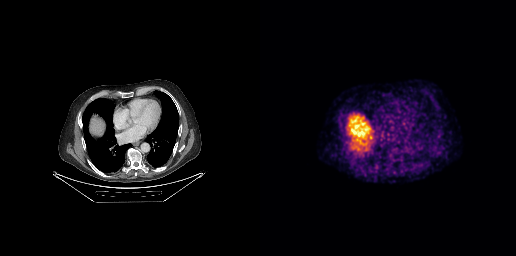
Paired axial CT (left) and PSMA PET (right), 18F tracer. PET matrix 256×256, 2.7 mm in-plane voxel size. This slice has no annotated PSMA-avid lesion.